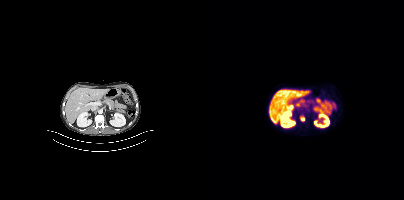
Coordinates are pixels of the whole 404×200 image, on the PET (right) panel. PSMA-avid tumor lesion bounding box (x0, y0)-(x1, y1): (300, 116)-(304, 121).
modality: PSMA PET/CT | tracer: 18F | view: axial